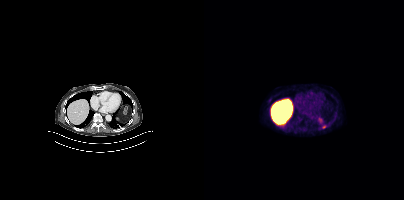
{"image_size":[404,200],"boxes_on":"pet_panel","coord_format":"x0,y0,x1,y1","lesion_bboxes":[[322,125,326,128]],"modality":"PSMA PET/CT","view":"axial","tracer":"[18F]PSMA-1007"}